Two-panel axial: CT | PSMA PET, [18F]PSMA-1007 tracer. Acquired on GE Discovery 690.
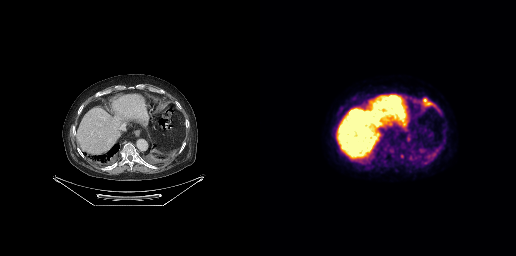
Coordinates are pixels of the whole 516×256 image, on the PET (right) panel. (showing 6 of 7 foci) PSMA-avid tumor lesion bounding boxes (x0, y0)-(x1, y1): (420, 97)-(439, 111) / (428, 146)-(441, 159) / (412, 98)-(418, 104) / (400, 154)-(403, 158). Small PSMA-avid foci (2 to 4 PET voxels across) near (center x, center y): (411, 157) / (408, 131).